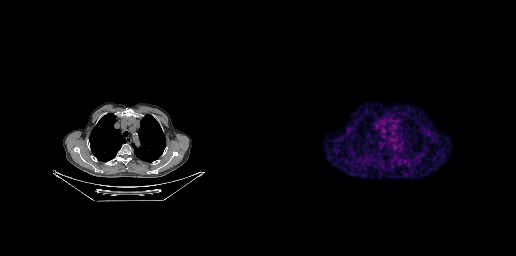
No PSMA-avid tumor lesions on this slice.